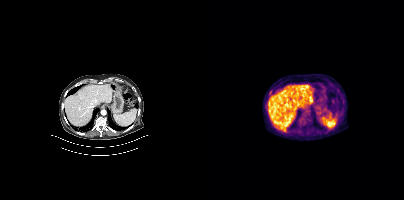
Technique: Left: CT. Right: PSMA PET, same axial level, 18F tracer. slice 230 of 397. PET matrix 200×200, 4.1 mm in-plane voxel size.
Findings: No PSMA-avid tumor lesions on this slice.